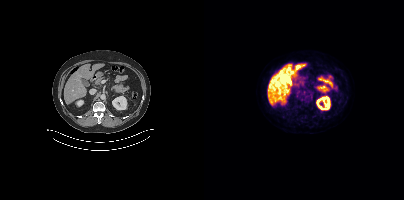
{"image_size":[404,200],"boxes_on":"pet_panel","coord_format":"x0,y0,x1,y1","partial":true,"lesion_bboxes":[],"small_foci_centers":[[311,96]],"modality":"PSMA PET/CT","view":"axial","tracer":"[18F]PSMA-1007"}